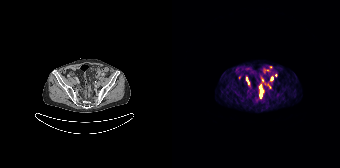
Coordinates are pixels of the whole 340×168 image, on the PET (right) panel. (showing 4 of 5 foci) PSMA-avid tumor lesion bounding boxes (x1, y1, x2, y2): x1=259 y1=86 x2=263 y2=97 | x1=246 y1=77 x2=249 y2=84. Small PSMA-avid foci (2 to 4 PET voxels across) near (center x, center y): (239, 77) | (271, 78).
modality: PSMA PET/CT | tracer: [68Ga]Ga-PSMA-11 | view: axial | PET matrix: 168×168